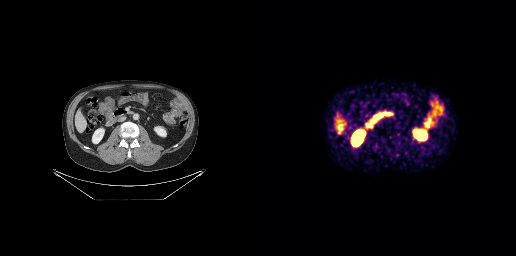
Negative for PSMA-avid disease on this slice.